Two-panel axial: CT | PSMA PET, [18F]PSMA-1007 tracer. PET matrix 200×200, 4.1 mm in-plane voxel size.
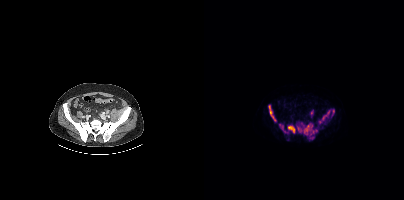
Coordinates are pixels of the whole 404×200 image, on the PET (right) panel. PSMA-avid tumor lesion bounding boxes (partial; 3 more foci not listed):
| # | x0 | y0 | x1 | y1 |
|---|---|---|---|---|
| 1 | 320 | 110 | 330 | 122 |
| 2 | 268 | 105 | 276 | 121 |
| 3 | 288 | 125 | 295 | 133 |
| 4 | 304 | 125 | 309 | 134 |
| 5 | 308 | 135 | 314 | 139 |
| 6 | 313 | 129 | 317 | 133 |
| 7 | 332 | 109 | 334 | 115 |
Small PSMA-avid foci (2 to 4 PET voxels across) near (center x, center y): (282, 127); (311, 126).